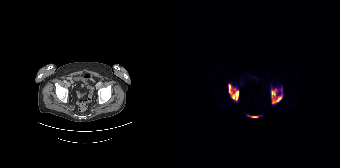
Coordinates are pixels of the whole 340×168 image, on the PET (right) panel. PSMA-avid tumor lesion bounding boxes (x1, y1, x2, y2): x1=228 y1=83 x2=239 y2=101 / x1=271 y1=88 x2=282 y2=103 / x1=247 y1=115 x2=258 y2=117. Small PSMA-avid focus (2 to 4 PET voxels across) near (center x, center y): (281, 90).